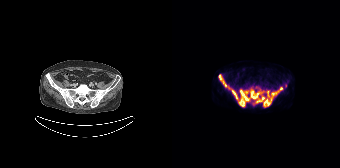
Two-panel axial: CT | PSMA PET, 18F-PSMA tracer. Acquired on Siemens Biograph 64-4R TruePoint. Coordinates are pixels of the whole 340×168 image, on the PET (right) panel. PSMA-avid tumor lesion bounding boxes (x0,y0,x1,y1): [232,87,282,107] [219,75,226,87]. Small PSMA-avid focus (2 to 4 PET voxels across) near (center x, center y): (228, 87).